Technique: Two-panel axial: CT | PSMA PET, 18F-PSMA tracer. PET matrix 200×200, 4.1 mm in-plane voxel size.
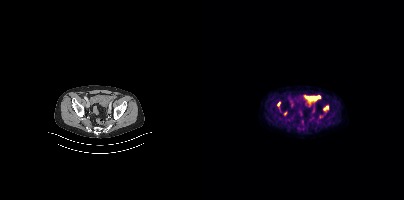
Findings: Coordinates are pixels of the whole 404×200 image, on the PET (right) panel. PSMA-avid tumor lesion bounding boxes (x1, y1, x2, y2): x1=325 y1=105 x2=328 y2=110 / x1=277 y1=102 x2=280 y2=106.